Two-panel axial: CT | PSMA PET, 18F-PSMA tracer. Acquired on GE Discovery 690.
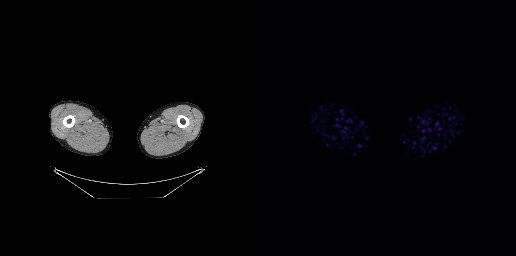
No tumor lesions annotated on this slice.